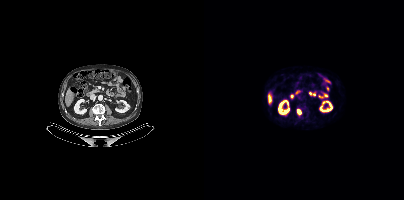
Paired axial CT (left) and PSMA PET (right), 18F-PSMA tracer. Slice position z = -731 mm. PET matrix 200×200, 4.1 mm in-plane voxel size.
Coordinates are pixels of the whole 404×200 image, on the PET (right) panel. PSMA-avid tumor lesion bounding boxes:
| # | x0 | y0 | x1 | y1 |
|---|---|---|---|---|
| 1 | 297 | 109 | 301 | 114 |